modality: PSMA PET/CT | tracer: 68Ga | view: axial
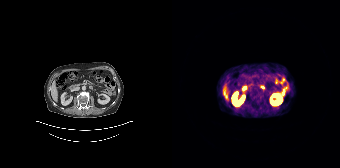
Negative for PSMA-avid disease on this slice.